Left: CT. Right: PSMA PET, same axial level, 18F-PSMA tracer. PET matrix 200×200, 4.1 mm in-plane voxel size.
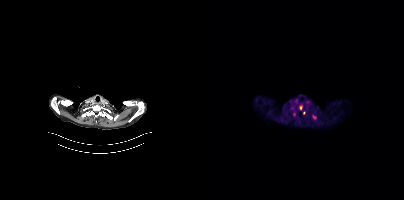
Coordinates are pixels of the whole 404×200 image, on the PET (right) panel. PSMA-avid tumor lesion bounding box (x1, y1, x2, y2): x1=312 y1=115 x2=316 y2=119. Small PSMA-avid foci (2 to 4 PET voxels across) near (center x, center y): (300, 107); (303, 112).